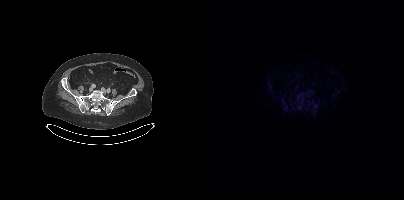
Left: CT. Right: PSMA PET, same axial level, 18F-PSMA tracer. Slice 120 of 446. PET matrix 200×200, 4.1 mm in-plane voxel size. Coordinates are pixels of the whole 404×200 image, on the PET (right) panel. Small PSMA-avid focus (2 to 4 PET voxels across) near (center x, center y): (299, 107).